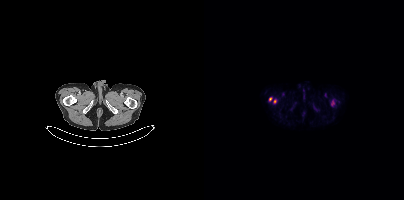
{"modality":"PSMA PET/CT","view":"axial","tracer":"18F-PSMA","image_size":[404,200],"boxes_on":"pet_panel","coord_format":"x0,y0,x1,y1","lesion_bboxes":[[332,101,334,105]],"small_foci_centers":[[270,98],[275,101]]}